Technique: Paired axial CT (left) and PSMA PET (right), 18F tracer. acquired on Siemens Biograph mCT Flow 20. slice position z = -690 mm.
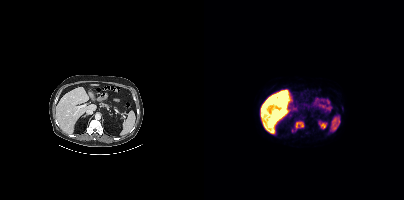
Findings: Coordinates are pixels of the whole 404×200 image, on the PET (right) panel. PSMA-avid tumor lesion bounding box (x0,y0,x1,y1): [292,121,304,132].